modality: PSMA PET/CT | tracer: [18F]PSMA-1007 | view: axial | PET matrix: 256×256
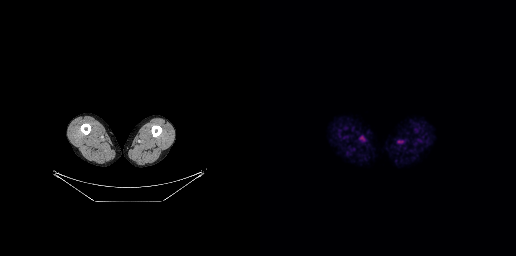
This slice has no annotated PSMA-avid lesion.